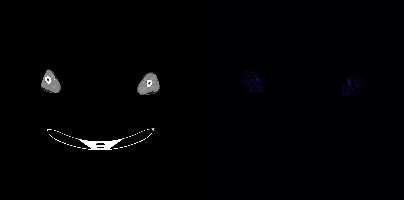
No PSMA-avid tumor lesions on this slice.
modality: PSMA PET/CT | tracer: 18F-PSMA | view: axial | redaction: rectangular block over head set to black